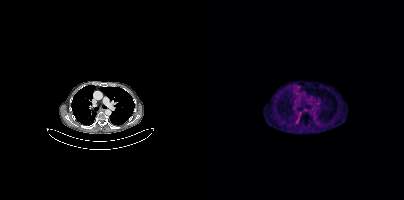
No tumor lesions annotated on this slice.